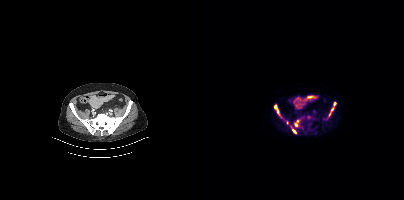
Coordinates are pixels of the whole 404×200 image, on the PET (right) panel. (showing 6 of 7 foci) PSMA-avid tumor lesion bounding boxes (x1, y1, x2, y2): x1=274 y1=105 x2=279 y2=115; x1=294 y1=120 x2=298 y2=126; x1=292 y1=129 x2=296 y2=133. Small PSMA-avid foci (2 to 4 PET voxels across) near (center x, center y): (335, 103); (332, 109); (329, 114).
modality: PSMA PET/CT | tracer: 18F-PSMA | view: axial | PET matrix: 200×200